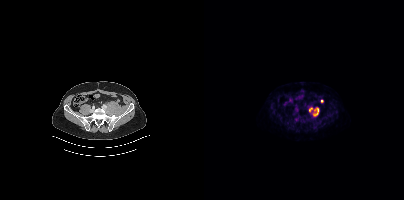
{"modality":"PSMA PET/CT","view":"axial","tracer":"[18F]PSMA-1007","image_size":[404,200],"boxes_on":"pet_panel","coord_format":"x0,y0,x1,y1","lesion_bboxes":[[313,107,319,116],[309,107,312,112]],"small_foci_centers":[[322,101]]}